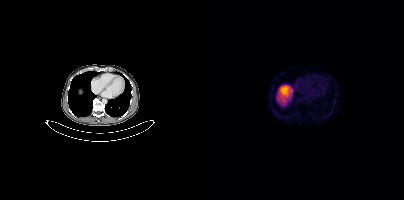
Two-panel axial: CT | PSMA PET, 18F-PSMA tracer. Acquired on Siemens Biograph mCT Flow 20. PET matrix 200×200, 4.1 mm in-plane voxel size. No PSMA-avid tumor lesions on this slice.